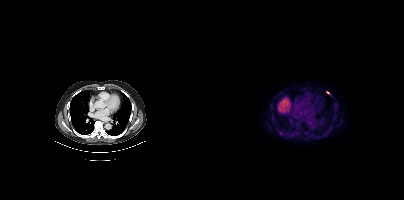
{"modality":"PSMA PET/CT","view":"axial","tracer":"18F","image_size":[404,200],"boxes_on":"pet_panel","coord_format":"x0,y0,x1,y1","lesion_bboxes":[[326,91,330,94]],"small_foci_centers":[[281,132]]}